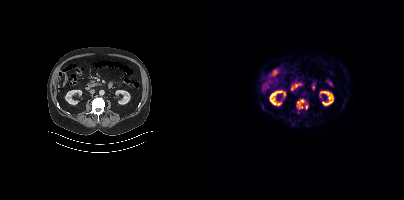
{"modality":"PSMA PET/CT","view":"axial","tracer":"[18F]PSMA-1007","image_size":[404,200],"boxes_on":"pet_panel","coord_format":"x0,y0,x1,y1","lesion_bboxes":[[296,99,305,109],[305,104,308,108]]}